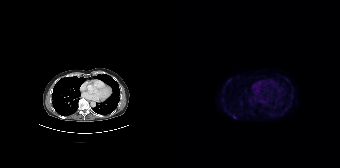
Coordinates are pixels of the whole 340×168 image, on the PET (right) panel. Small PSMA-avid focus (2 to 4 PET voxels across) near (center x, center y): (234, 117).